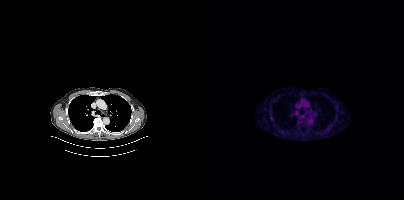
Findings: Coordinates are pixels of the whole 404×200 image, on the PET (right) panel. Small PSMA-avid focus (2 to 4 PET voxels across) near (center x, center y): (271, 118).
Technique: Two-panel axial: CT | PSMA PET, [18F]PSMA-1007 tracer. acquired on Siemens Biograph mCT Flow 20. slice 317 of 440. PET matrix 200×200, 4.1 mm in-plane voxel size.